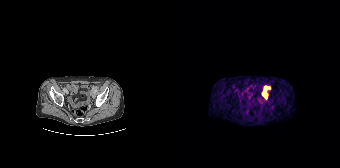
Technique: Paired axial CT (left) and PSMA PET (right), 68Ga tracer. PET matrix 168×168, 4.1 mm in-plane voxel size.
Findings: Coordinates are pixels of the whole 340×168 image, on the PET (right) panel. (showing 1 of 2 foci) PSMA-avid tumor lesion bounding box (x0, y0)-(x1, y1): (262, 86)-(267, 98).